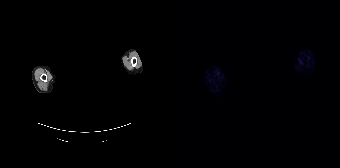
- face de-identified by blanking a block of the head
- Two-panel axial: CT | PSMA PET, 68Ga-PSMA tracer
Findings: No tumor lesions annotated on this slice.